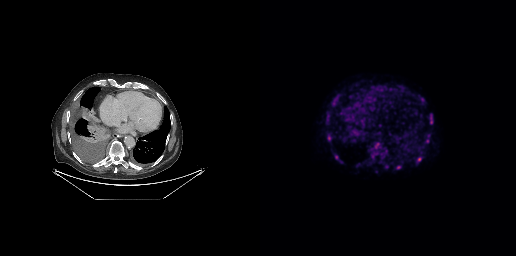
Technique: Left: CT. Right: PSMA PET, same axial level, 18F-PSMA tracer. slice 190 of 299. PET matrix 256×256, 2.7 mm in-plane voxel size.
Findings: Coordinates are pixels of the whole 516×256 image, on the PET (right) panel. (showing 4 of 7 foci) PSMA-avid tumor lesion bounding boxes (x0, y0)-(x1, y1): (375, 143)-(379, 148); (418, 157)-(421, 161). Small PSMA-avid foci (2 to 4 PET voxels across) near (center x, center y): (398, 167); (431, 122).